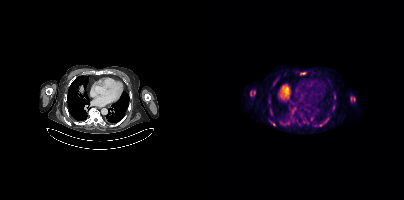
{"modality":"PSMA PET/CT","view":"axial","tracer":"18F","image_size":[404,200],"boxes_on":"pet_panel","coord_format":"x0,y0,x1,y1","lesion_bboxes":[[250,90,255,96],[350,96,355,101],[318,122,323,126],[300,72,305,74],[334,93,335,98],[270,121,275,125]],"small_foci_centers":[[327,118],[268,102],[277,78]]}